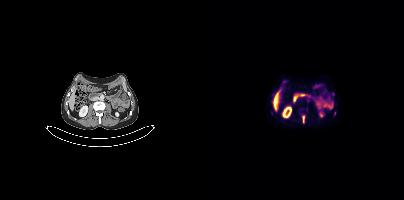
Coordinates are pixels of the whole 404×200 image, on the PET (right) panel. (showing 1 of 2 foci) PSMA-avid tumor lesion bounding box (x1, y1, x2, y2): x1=302 y1=115 x2=305 y2=123.